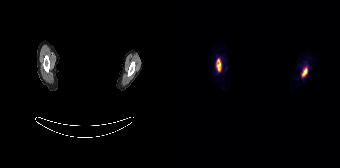
Coordinates are pixels of the whole 340×168 image, on the PET (right) panel. PSMA-avid tumor lesion bounding boxes (x0,y0,x1,y1): [216,59,221,71] [301,68,307,77].
A rectangle over the head was blacked out to remove identifiable facial features.